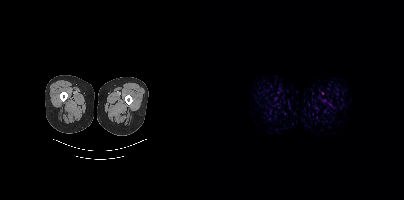
Two-panel axial: CT | PSMA PET, [18F]PSMA-1007 tracer. This slice has no annotated PSMA-avid lesion.